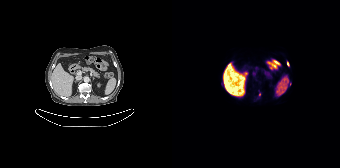
{"image_size":[340,168],"boxes_on":"pet_panel","coord_format":"x0,y0,x1,y1","partial":true,"lesion_bboxes":[],"small_foci_centers":[[288,63],[259,94]],"modality":"PSMA PET/CT","view":"axial","tracer":"[18F]PSMA-1007"}